Technique: Left: CT. Right: PSMA PET, same axial level, 18F-PSMA tracer. acquired on Siemens Biograph mCT Flow 20. PET matrix 200×200, 4.1 mm in-plane voxel size.
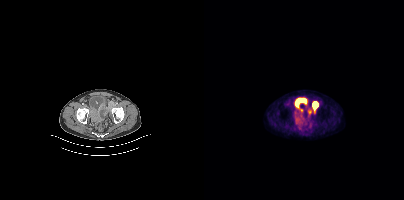
Findings: Coordinates are pixels of the whole 404×200 image, on the PET (right) panel. PSMA-avid tumor lesion bounding box (x0, y0)-(x1, y1): (312, 102)-(318, 109).